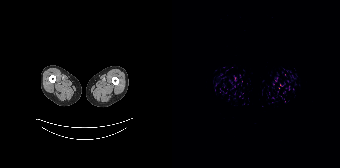
Findings: This slice has no annotated PSMA-avid lesion.
- Paired axial CT (left) and PSMA PET (right), 18F tracer
- acquired on Siemens Biograph 64-4R TruePoint
- PET matrix 168×168, 4.1 mm in-plane voxel size